Paired axial CT (left) and PSMA PET (right), 18F-PSMA tracer. Acquired on Siemens Biograph mCT Flow 20. Slice position z = -1544 mm. PET matrix 200×200, 4.1 mm in-plane voxel size.
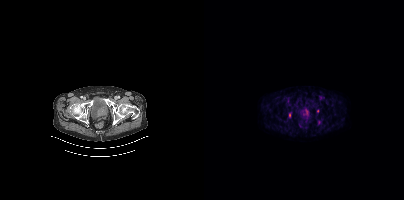
Coordinates are pixels of the whole 404×200 image, on the PET (right) panel. Small PSMA-avid foci (2 to 4 PET voxels across) near (center x, center y): (317, 111); (289, 115); (319, 121).